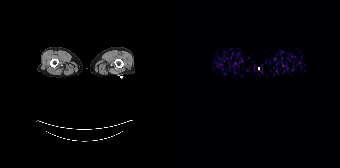
{"modality":"PSMA PET/CT","view":"axial","tracer":"68Ga","image_size":[340,168],"boxes_on":"pet_panel","coord_format":"x0,y0,x1,y1","psma_avid_lesions":false}